Paired axial CT (left) and PSMA PET (right), [18F]PSMA-1007 tracer. PET matrix 200×200, 4.1 mm in-plane voxel size.
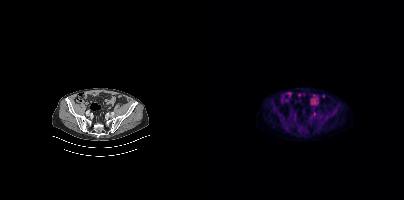
Coordinates are pixels of the whole 404×200 image, on the PET (right) panel. Small PSMA-avid focus (2 to 4 PET voxels across) near (center x, center y): (314, 114).